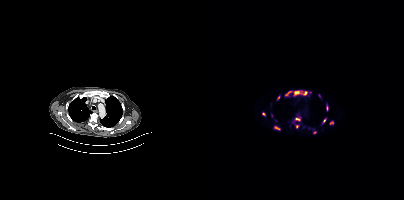
Left: CT. Right: PSMA PET, same axial level, [18F]PSMA-1007 tracer. Acquired on Siemens Biograph mCT Flow 20. Coordinates are pixels of the whole 404×200 image, on the PET (right) panel. (showing 12 of 14 foci) PSMA-avid tumor lesion bounding boxes (x0,y0,x1,y1): [294,91,307,95] [285,91,291,96] [295,117,300,121] [322,118,326,123] [274,126,280,129] [326,105,328,110] [262,112,265,116]. Small PSMA-avid foci (2 to 4 PET voxels across) near (center x, center y): (331, 122) (297, 126) (278, 97) (314, 132) (319, 95).